Left: CT. Right: PSMA PET, same axial level, [18F]PSMA-1007 tracer.
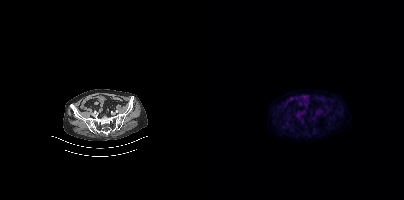
Negative for PSMA-avid disease on this slice.